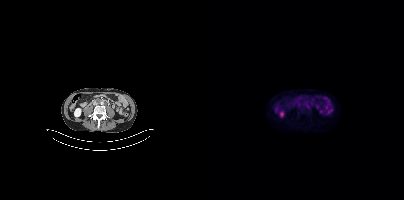
{"image_size":[404,200],"boxes_on":"pet_panel","coord_format":"x0,y0,x1,y1","lesion_bboxes":[],"small_foci_centers":[[307,106]],"modality":"PSMA PET/CT","view":"axial","tracer":"18F-PSMA"}